Paired axial CT (left) and PSMA PET (right), 18F-PSMA tracer. Acquired on Siemens Biograph mCT Flow 20.
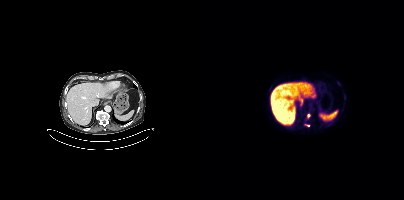
Coordinates are pixels of the whole 404×200 image, on the PET (right) panel. (showing 2 of 4 foci) Small PSMA-avid foci (2 to 4 PET voxels across) near (center x, center y): (308, 125) / (308, 116).